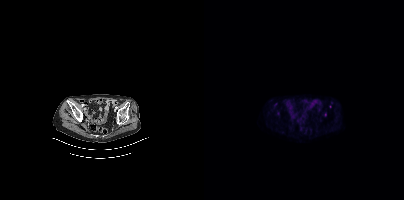
Technique: Left: CT. Right: PSMA PET, same axial level, 68Ga tracer. acquired on Siemens Biograph mCT Flow 20.
Findings: Coordinates are pixels of the whole 404×200 image, on the PET (right) panel. Small PSMA-avid foci (2 to 4 PET voxels across) near (center x, center y): (325, 114); (330, 106).